modality: PSMA PET/CT | tracer: [18F]PSMA-1007 | view: axial
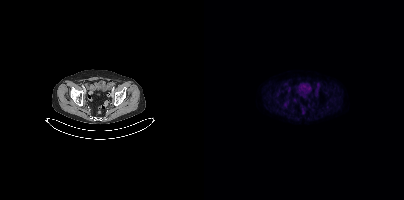
Only PSMA-avid lesion pieces thinner than 2 PET voxels on this slice (not listed).